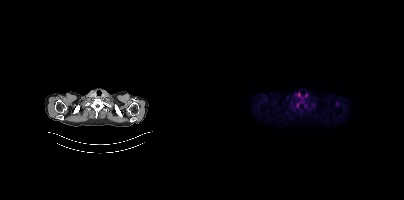
This slice has no annotated PSMA-avid lesion.
modality: PSMA PET/CT | tracer: 18F-PSMA | view: axial | PET matrix: 200×200